Left: CT. Right: PSMA PET, same axial level, 18F-PSMA tracer. Slice 224 of 381. PET matrix 200×200, 4.1 mm in-plane voxel size.
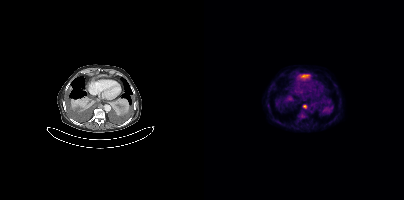
Coordinates are pixels of the whole 404×200 image, on the PET (right) panel. Small PSMA-avid focus (2 to 4 PET voxels across) near (center x, center y): (304, 106).